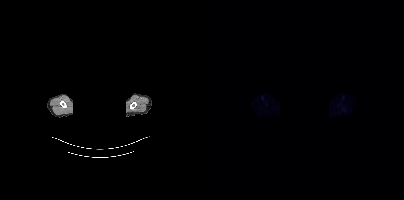
This slice has no annotated PSMA-avid lesion. Any black rectangle over the head is a privacy mask, not anatomy. Paired axial CT (left) and PSMA PET (right), 18F tracer. Acquired on Siemens Biograph mCT Flow 20.